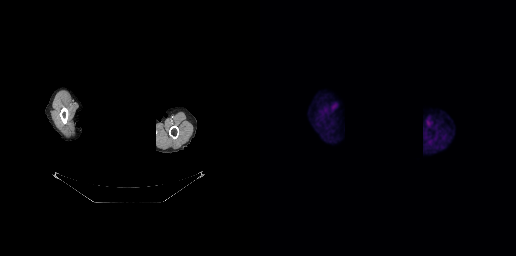
- Left: CT. Right: PSMA PET, same axial level, 18F tracer
- acquired on GE Discovery 690
- slice position z = -245 mm
- PET matrix 256×256, 2.7 mm in-plane voxel size
- the face region was removed for patient privacy by blanking a rectangle over the head
Findings: No tumor lesions annotated on this slice.